modality: PSMA PET/CT | tracer: 18F-PSMA | view: axial
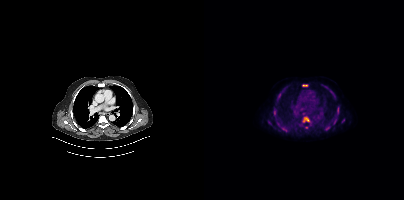
Coordinates are pixels of the whole 404×200 image, on the PET (right) panel. (showing 10 of 11 foci) PSMA-avid tumor lesion bounding boxes (x0, y0)-(x1, y1): (335, 106)-(339, 115) / (303, 117)-(309, 121) / (278, 124)-(286, 130) / (302, 84)-(307, 86) / (334, 119)-(336, 124) / (274, 110)-(275, 114). Small PSMA-avid foci (2 to 4 PET voxels across) near (center x, center y): (328, 127) / (343, 120) / (306, 127) / (334, 97).